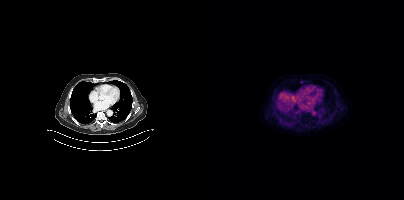
Coordinates are pixels of the whole 404×200 image, on the PET (right) panel. Small PSMA-avid focus (2 to 4 PET voxels across) near (center x, center y): (301, 81). Left: CT. Right: PSMA PET, same axial level, 18F-PSMA tracer. Slice 257 of 393. PET matrix 200×200, 4.1 mm in-plane voxel size.